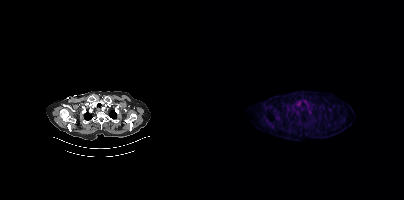
Coordinates are pixels of the whole 404×200 image, on the PET (right) panel. Small PSMA-avid focus (2 to 4 PET voxels across) near (center x, center y): (309, 112).
modality: PSMA PET/CT | tracer: [18F]PSMA-1007 | view: axial